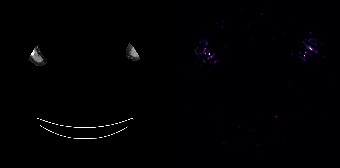
Findings: This slice has no annotated PSMA-avid lesion.
- Paired axial CT (left) and PSMA PET (right), 68Ga tracer
- slice 165 of 165
- head region blanked for anonymization (face removed)